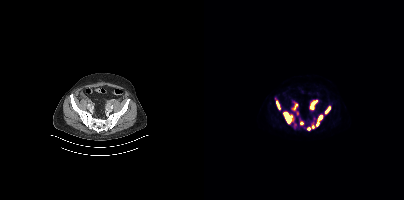
Paired axial CT (left) and PSMA PET (right), [18F]PSMA-1007 tracer. Slice 120 of 444. Coordinates are pixels of the whole 404×200 image, on the PET (right) panel. PSMA-avid tumor lesion bounding boxes (x1, y1, x2, y2): x1=283 y1=112 x2=292 y2=123; x1=310 y1=100 x2=317 y2=109; x1=316 y1=115 x2=323 y2=126; x1=325 y1=106 x2=330 y2=113; x1=276 y1=100 x2=280 y2=109; x1=293 y1=103 x2=297 y2=110. Small PSMA-avid foci (2 to 4 PET voxels across) near (center x, center y): (301, 122); (308, 128); (313, 126); (297, 113).